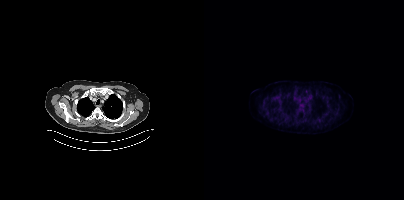
Left: CT. Right: PSMA PET, same axial level, [18F]PSMA-1007 tracer. Slice position z = -964 mm. PET matrix 200×200, 4.1 mm in-plane voxel size. No PSMA-avid tumor lesions on this slice.